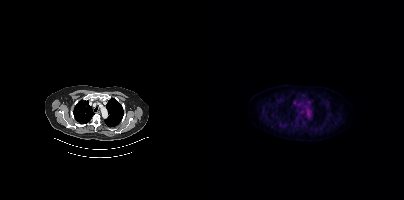
Negative for PSMA-avid disease on this slice.